modality: PSMA PET/CT | tracer: [18F]PSMA-1007 | view: axial | PET matrix: 200×200
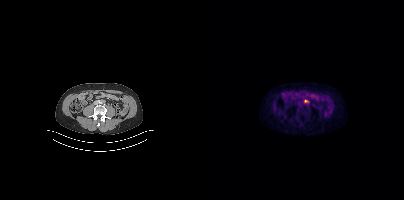
Coordinates are pixels of the whole 404×200 image, on the PET (right) panel. PSMA-avid tumor lesion bounding box (x0, y0)-(x1, y1): (304, 100)-(308, 102).